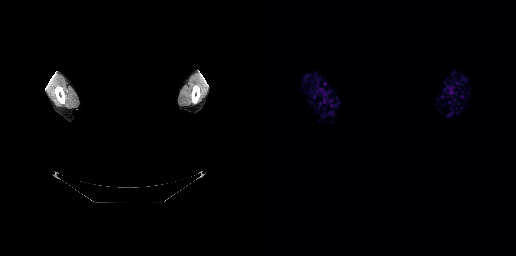
Facial anatomy redacted by setting a rectangular region of the head to black. Left: CT. Right: PSMA PET, same axial level, [68Ga]Ga-PSMA-11 tracer. PET matrix 256×256, 2.7 mm in-plane voxel size. This slice has no annotated PSMA-avid lesion.